Technique: Paired axial CT (left) and PSMA PET (right), 68Ga tracer.
Note: A rectangle over the head was blacked out to remove identifiable facial features.
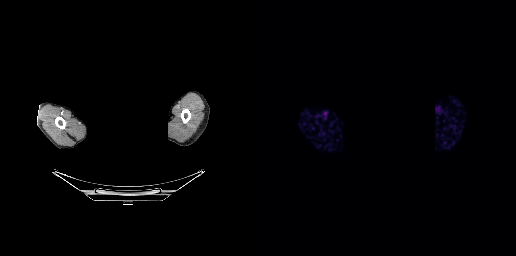
Findings: No tumor lesions annotated on this slice.